redaction: rectangular block over head set to black | modality: PSMA PET/CT | tracer: 68Ga | view: axial | PET matrix: 200×200
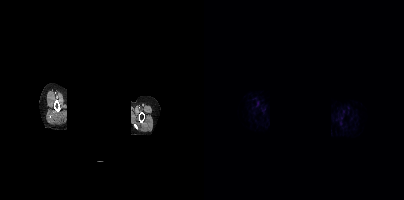
No tumor lesions annotated on this slice.